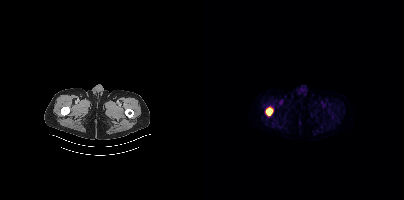
{"image_size":[404,200],"boxes_on":"pet_panel","coord_format":"x0,y0,x1,y1","lesion_bboxes":[[266,108,272,115]],"modality":"PSMA PET/CT","view":"axial","tracer":"[18F]PSMA-1007"}